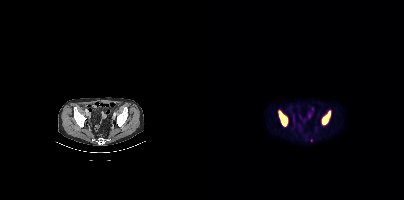
Coordinates are pixels of the whole 404×200 image, on the PET (right) panel. PSMA-avid tumor lesion bounding boxes (x1, y1, x2, y2): x1=279 y1=111 x2=287 y2=125 / x1=322 y1=111 x2=330 y2=124.